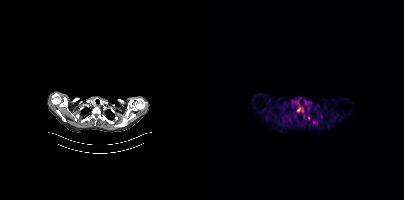
Coordinates are pixels of the whole 404×200 image, on the PET (right) panel. PSMA-avid tumor lesion bounding box (x0, y0)-(x1, y1): (297, 107)-(300, 111). Small PSMA-avid focus (2 to 4 PET voxels across) near (center x, center y): (308, 117).
modality: PSMA PET/CT | tracer: 18F-PSMA | view: axial | PET matrix: 200×200